- Paired axial CT (left) and PSMA PET (right), 18F tracer
- slice 379 of 417
- privacy masking over the head, with the pixels inside a rectangle set to black
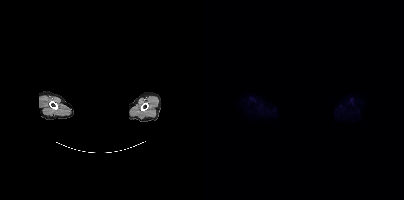
Findings: No PSMA-avid tumor lesions on this slice.